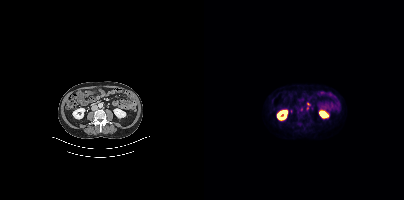
Coordinates are pixels of the whole 404×200 image, on the PET (right) panel. Small PSMA-avid foci (2 to 4 PET voxels across) near (center x, center y): (308, 104) / (307, 108).